Paired axial CT (left) and PSMA PET (right), [18F]PSMA-1007 tracer. Acquired on GE Discovery 690. Slice position z = -419 mm. PET matrix 256×256, 2.7 mm in-plane voxel size.
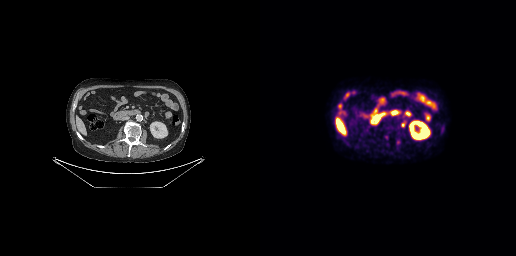
Coordinates are pixels of the whole 516×256 image, on the PET (right) panel. PSMA-avid tumor lesion bounding boxes:
| # | x0 | y0 | x1 | y1 |
|---|---|---|---|---|
| 1 | 396 | 139 | 400 | 145 |
Small PSMA-avid foci (2 to 4 PET voxels across) near (center x, center y): (402, 124); (386, 137).